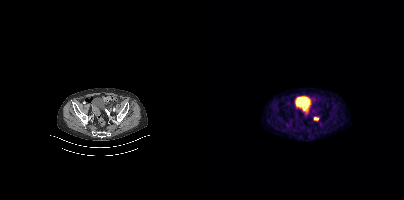
Two-panel axial: CT | PSMA PET, [68Ga]Ga-PSMA-11 tracer. Acquired on Siemens Biograph mCT Flow 20. Slice 93 of 405. Coordinates are pixels of the whole 404×200 image, on the PET (right) panel. PSMA-avid tumor lesion bounding box (x0, y0)-(x1, y1): (314, 117)-(318, 120).